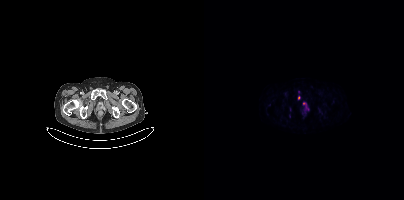
Two-panel axial: CT | PSMA PET, 68Ga tracer. Slice position z = -1523 mm. PET matrix 200×200, 4.1 mm in-plane voxel size. Coordinates are pixels of the whole 404×200 image, on the PET (right) panel. (showing 1 of 3 foci) Small PSMA-avid focus (2 to 4 PET voxels across) near (center x, center y): (298, 97).